modality: PSMA PET/CT | tracer: [18F]PSMA-1007 | view: axial | PET matrix: 256×256
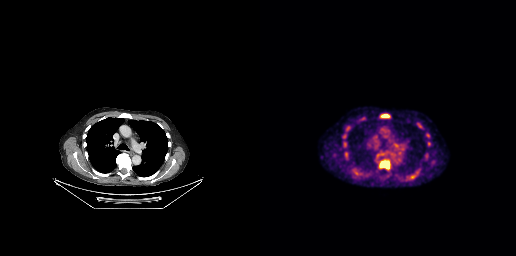
Coordinates are pixels of the whole 516×256 image, on the PET (right) panel. PSMA-avid tumor lesion bounding boxes (x1, y1, x2, y2): x1=379 y1=159 x2=390 y2=169 | x1=381 y1=114 x2=389 y2=117.